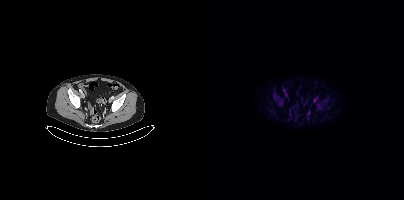
This slice has no annotated PSMA-avid lesion. Two-panel axial: CT | PSMA PET, 18F tracer. Acquired on Siemens Biograph mCT Flow 20. Slice 92 of 431. PET matrix 200×200, 4.1 mm in-plane voxel size.